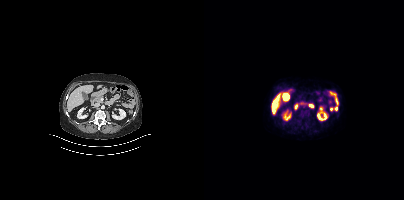
Negative for PSMA-avid disease on this slice. Two-panel axial: CT | PSMA PET, [18F]PSMA-1007 tracer.